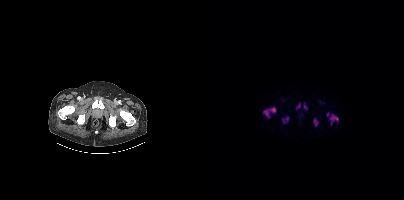
{"modality":"PSMA PET/CT","view":"axial","tracer":"18F","image_size":[404,200],"boxes_on":"pet_panel","coord_format":"x0,y0,x1,y1","partial":true,"lesion_bboxes":[[263,107,275,117],[329,114,338,124],[314,119,318,126],[283,117,288,122],[297,102,300,107],[303,103,305,107]],"small_foci_centers":[[328,114]]}